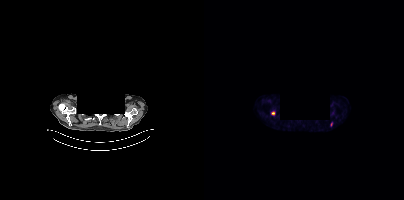
Findings: Coordinates are pixels of the whole 404×200 image, on the PET (right) panel. PSMA-avid tumor lesion bounding box (x0,y0,x1,y1): [271,111,275,115]. Small PSMA-avid focus (2 to 4 PET voxels across) near (center x, center y): (331, 124).
Technique: Left: CT. Right: PSMA PET, same axial level, 18F tracer. slice 319 of 385. PET matrix 200×200, 4.1 mm in-plane voxel size.
Note: Face de-identified by blanking a block of the head.